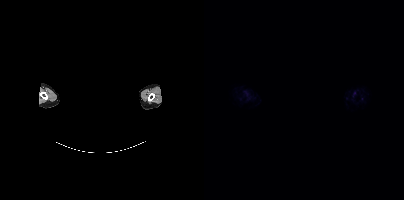
Findings: Negative for PSMA-avid disease on this slice.
Technique: Left: CT. Right: PSMA PET, same axial level, 18F-PSMA tracer. slice position z = -895 mm. PET matrix 200×200, 4.1 mm in-plane voxel size.
Note: A rectangular block over the head has been blanked out for de-identification.